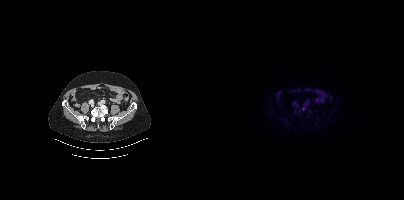
Paired axial CT (left) and PSMA PET (right), 18F-PSMA tracer. Coordinates are pixels of the whole 404×200 image, on the PET (right) panel. Small PSMA-avid focus (2 to 4 PET voxels across) near (center x, center y): (303, 109).